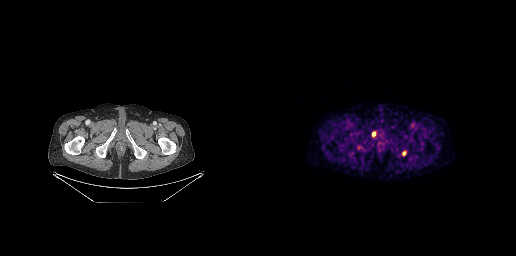
- Paired axial CT (left) and PSMA PET (right), 18F-PSMA tracer
- acquired on GE Discovery 690
- PET matrix 256×256, 2.7 mm in-plane voxel size
Findings: Coordinates are pixels of the whole 516×256 image, on the PET (right) panel. PSMA-avid tumor lesion bounding box (x1, y1, x2, y2): x1=402 y1=151 x2=406 y2=155. Small PSMA-avid focus (2 to 4 PET voxels across) near (center x, center y): (373, 133).